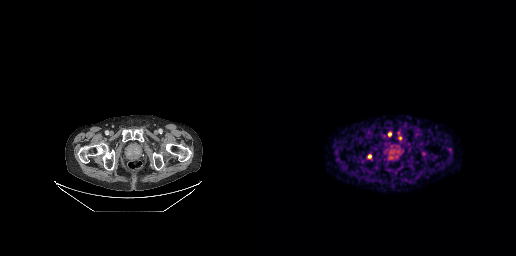
Coordinates are pixels of the whole 516×256 image, on the PET (right) panel. PSMA-avid tumor lesion bounding boxes (x0, y0)-(x1, y1): (397, 130)-(401, 135) | (389, 155)-(393, 159) | (389, 152)-(394, 153). Small PSMA-avid foci (2 to 4 PET voxels across) near (center x, center y): (369, 156) | (400, 138) | (389, 133).